modality: PSMA PET/CT | tracer: 18F | view: axial | PET matrix: 200×200
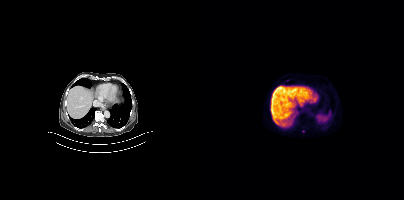
Only PSMA-avid lesion pieces thinner than 2 PET voxels on this slice (not listed).